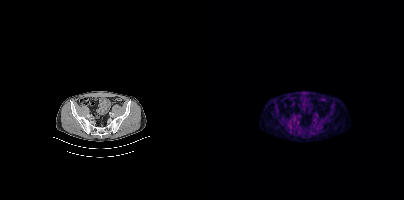
No PSMA-avid tumor lesions on this slice. Left: CT. Right: PSMA PET, same axial level, 18F tracer.